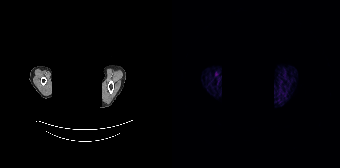
Negative for PSMA-avid disease on this slice.
A rectangle over the head was blacked out to remove identifiable facial features.